Technique: Paired axial CT (left) and PSMA PET (right), 18F tracer.
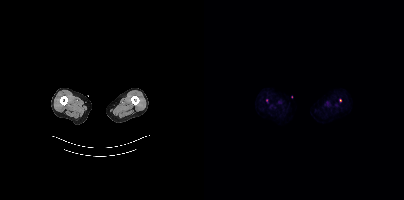
Findings: Coordinates are pixels of the whole 404×200 image, on the PET (right) panel. Small PSMA-avid foci (2 to 4 PET voxels across) near (center x, center y): (340, 100) | (266, 100).